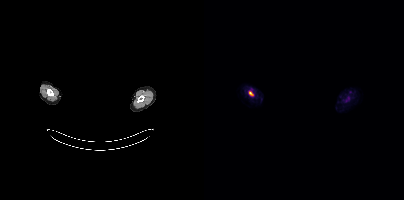
Findings: Coordinates are pixels of the whole 404×200 image, on the PET (right) panel. PSMA-avid tumor lesion bounding box (x0,y0,x1,y1): [249,91,253,95].
- any black rectangle over the head is a privacy mask, not anatomy
- Paired axial CT (left) and PSMA PET (right), 18F-PSMA tracer
- acquired on Siemens Biograph mCT Flow 20
- slice position z = -310 mm